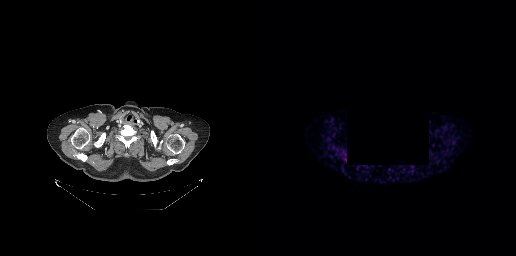
Two-panel axial: CT | PSMA PET, [68Ga]Ga-PSMA-11 tracer. Slice 228 of 263. A block of pixels was blacked out before release to protect privacy. Negative for PSMA-avid disease on this slice.